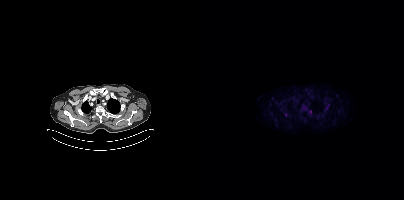
Coordinates are pixels of the whole 404×200 image, on the PET (right) panel. Small PSMA-avid focus (2 to 4 PET voxels across) near (center x, center y): (285, 114).